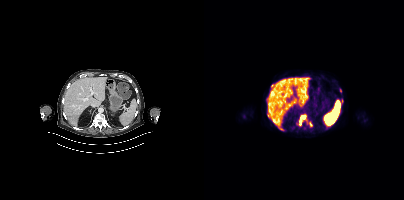
modality: PSMA PET/CT | tracer: 18F-PSMA | view: axial
Coordinates are pixels of the whole 404×200 image, on the PET (right) panel. (showing 5 of 6 foci) PSMA-avid tumor lesion bounding boxes (x1, y1, x2, y2): x1=300 y1=115 x2=305 y2=125 / x1=339 y1=99 x2=343 y2=104 / x1=309 y1=122 x2=312 y2=126. Small PSMA-avid foci (2 to 4 PET voxels across) near (center x, center y): (283, 129) / (340, 90).